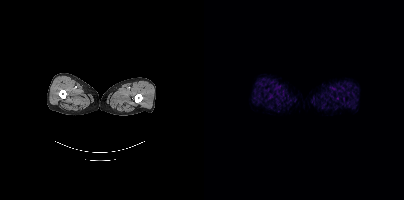
Findings: No PSMA-avid tumor lesions on this slice.
Technique: Paired axial CT (left) and PSMA PET (right), 18F tracer.